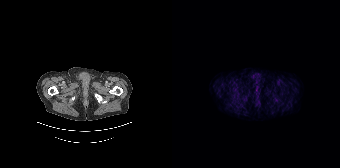
No tumor lesions annotated on this slice.